Two-panel axial: CT | PSMA PET, 68Ga-PSMA tracer. Slice 31 of 444. PET matrix 200×200, 4.1 mm in-plane voxel size.
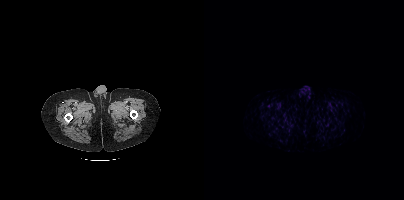
No tumor lesions annotated on this slice.